Technique: Two-panel axial: CT | PSMA PET, 68Ga-PSMA tracer.
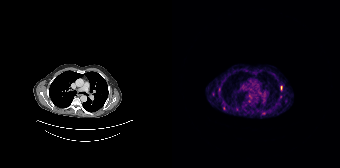
Findings: Only PSMA-avid lesion pieces thinner than 2 PET voxels on this slice (not listed).